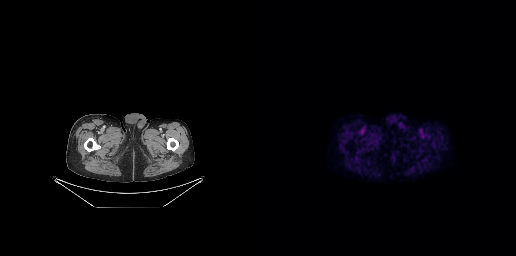
Findings: Negative for PSMA-avid disease on this slice.
- Left: CT. Right: PSMA PET, same axial level, 18F-PSMA tracer
- slice 36 of 263